- Two-panel axial: CT | PSMA PET, 18F tracer
- slice 120 of 371
- PET matrix 256×256, 2.7 mm in-plane voxel size
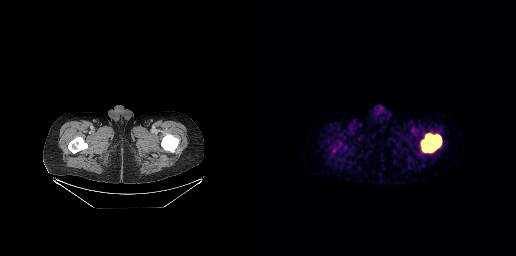
Findings: Coordinates are pixels of the whole 516×256 image, on the PET (right) panel. PSMA-avid tumor lesion bounding box (x0, y0)-(x1, y1): (421, 133)-(441, 152).